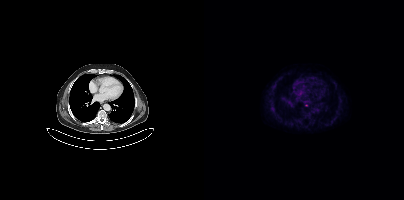
{"image_size":[404,200],"boxes_on":"pet_panel","coord_format":"x0,y0,x1,y1","lesion_bboxes":[],"small_foci_centers":[[306,105]],"modality":"PSMA PET/CT","view":"axial","tracer":"18F-PSMA"}